Two-panel axial: CT | PSMA PET, 18F-PSMA tracer.
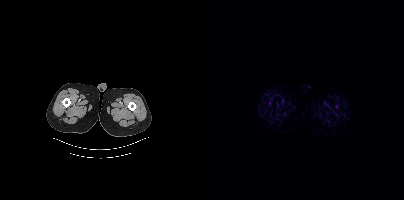
Negative for PSMA-avid disease on this slice.